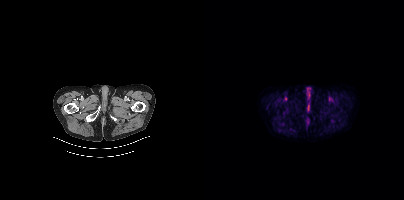
{"modality":"PSMA PET/CT","view":"axial","tracer":"18F-PSMA","image_size":[404,200],"boxes_on":"pet_panel","coord_format":"x0,y0,x1,y1","psma_avid_lesions":false}